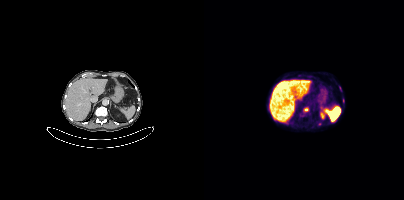
{"modality":"PSMA PET/CT","view":"axial","tracer":"18F","image_size":[404,200],"boxes_on":"pet_panel","coord_format":"x0,y0,x1,y1","lesion_bboxes":[],"small_foci_centers":[[306,109]]}